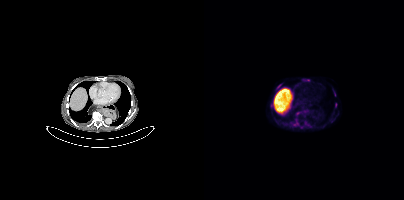
Coordinates are pixels of the whole 404×200 image, on the PET (right) panel. (showing 2 of 4 foci) Small PSMA-avid foci (2 to 4 PET voxels across) near (center x, center y): (294, 124); (297, 113).